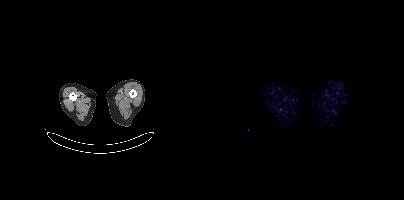
Left: CT. Right: PSMA PET, same axial level, [18F]PSMA-1007 tracer. Acquired on Siemens Biograph mCT Flow 20. PET matrix 200×200, 4.1 mm in-plane voxel size. No tumor lesions annotated on this slice.